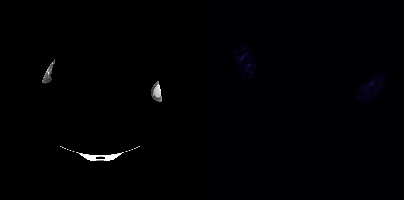
Findings: No PSMA-avid tumor lesions on this slice.
- the head region is masked for de-identification
- Left: CT. Right: PSMA PET, same axial level, [18F]PSMA-1007 tracer
- acquired on Siemens Biograph mCT Flow 20
- slice 417 of 435